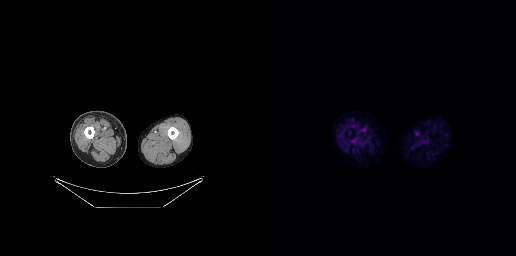
Technique: Two-panel axial: CT | PSMA PET, 18F-PSMA tracer. acquired on GE Discovery 690. slice position z = -848 mm.
Findings: Negative for PSMA-avid disease on this slice.